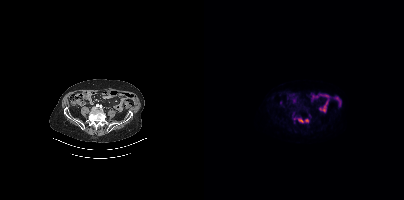
{"modality":"PSMA PET/CT","view":"axial","tracer":"18F","image_size":[404,200],"boxes_on":"pet_panel","coord_format":"x0,y0,x1,y1","lesion_bboxes":[[297,118,308,122]],"small_foci_centers":[[294,118]]}